- Paired axial CT (left) and PSMA PET (right), 18F-PSMA tracer
- slice position z = 610 mm
- PET matrix 200×200, 4.1 mm in-plane voxel size
- the head region is masked for de-identification
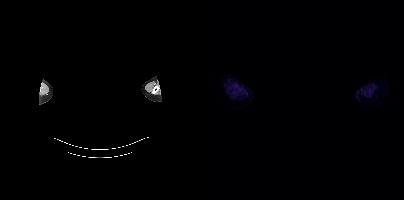
Findings: No PSMA-avid tumor lesions on this slice.